modality: PSMA PET/CT | tracer: 68Ga | view: axial
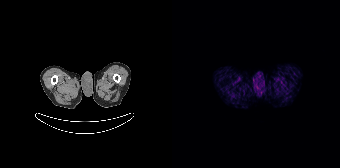
This slice has no annotated PSMA-avid lesion.